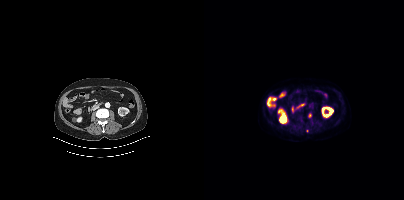
- Left: CT. Right: PSMA PET, same axial level, [18F]PSMA-1007 tracer
- acquired on Siemens Biograph mCT Flow 20
- PET matrix 200×200, 4.1 mm in-plane voxel size
Findings: Only PSMA-avid lesion pieces thinner than 2 PET voxels on this slice (not listed).